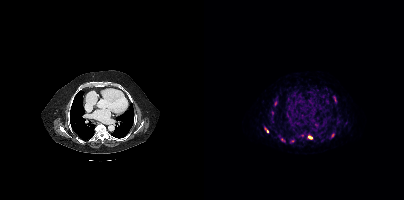
Technique: Two-panel axial: CT | PSMA PET, 68Ga tracer. slice position z = 727 mm.
Findings: Coordinates are pixels of the whole 404×200 image, on the PET (right) panel. (showing 5 of 6 foci) PSMA-avid tumor lesion bounding boxes (x0,y0,x1,y1): [308,136,312,139]; [265,128,268,132]. Small PSMA-avid foci (2 to 4 PET voxels across) near (center x, center y): (332, 135); (275, 103); (281, 139).